Technique: Paired axial CT (left) and PSMA PET (right), 18F tracer. slice 40 of 165.
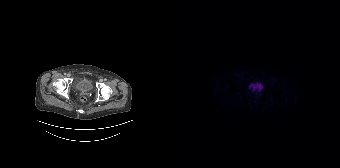
Findings: No PSMA-avid tumor lesions on this slice.